Left: CT. Right: PSMA PET, same axial level, [68Ga]Ga-PSMA-11 tracer. Acquired on GE Discovery 690. Slice position z = -914 mm.
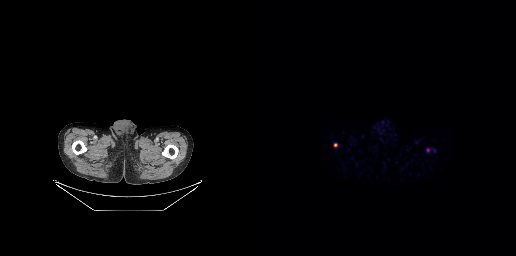
Coordinates are pixels of the whole 516×256 image, on the PET (right) panel. PSMA-avid tumor lesion bounding boxes:
| # | x0 | y0 | x1 | y1 |
|---|---|---|---|---|
| 1 | 426 | 148 | 429 | 152 |
Small PSMA-avid focus (2 to 4 PET voxels across) near (center x, center y): (335, 144).